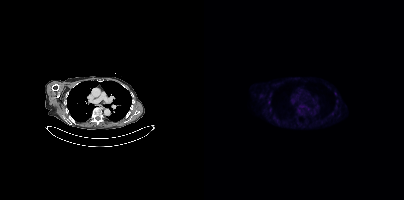
Coordinates are pixels of the whole 404×200 image, on the PET (right) panel. (showing 1 of 2 foci) Small PSMA-avid focus (2 to 4 PET voxels across) near (center x, center y): (335, 93).